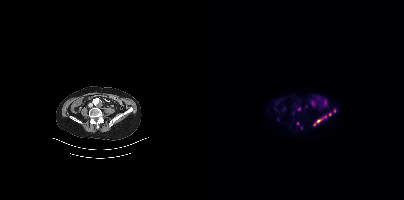
Findings: Coordinates are pixels of the whole 404×200 image, on the PET (right) panel. Small PSMA-avid foci (2 to 4 PET voxels across) near (center x, center y): (334, 110) | (316, 122) | (301, 127) | (297, 123) | (329, 114) | (320, 120) | (325, 116).
- Left: CT. Right: PSMA PET, same axial level, 68Ga tracer
- PET matrix 200×200, 4.1 mm in-plane voxel size